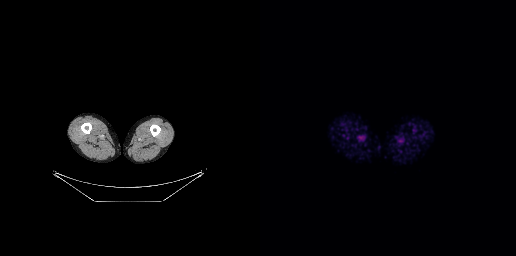
{"image_size":[516,256],"boxes_on":"pet_panel","coord_format":"x0,y0,x1,y1","psma_avid_lesions":false,"modality":"PSMA PET/CT","view":"axial","tracer":"18F"}